Technique: Paired axial CT (left) and PSMA PET (right), 18F tracer.
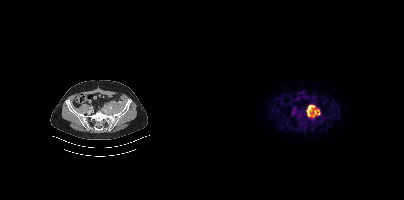
Findings: Coordinates are pixels of the whole 404×200 image, on the PET (right) panel. PSMA-avid tumor lesion bounding box (x0, y0)-(x1, y1): (306, 105)-(320, 117).